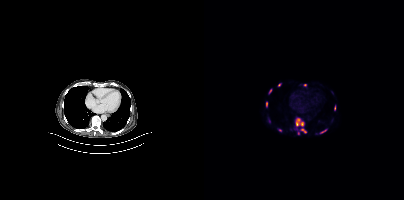
Technique: Left: CT. Right: PSMA PET, same axial level, 18F tracer. acquired on Siemens Biograph mCT Flow 20.
Findings: Coordinates are pixels of the whole 404×200 image, on the PET (right) panel. (showing 8 of 11 foci) PSMA-avid tumor lesion bounding boxes (x1, y1, x2, y2): x1=295 y1=118 x2=304 y2=126 / x1=300 y1=128 x2=306 y2=133 / x1=320 y1=129 x2=327 y2=133 / x1=266 y1=102 x2=267 y2=106. Small PSMA-avid foci (2 to 4 PET voxels across) near (center x, center y): (270, 91) / (305, 85) / (298, 133) / (279, 84).